Two-panel axial: CT | PSMA PET, 18F tracer.
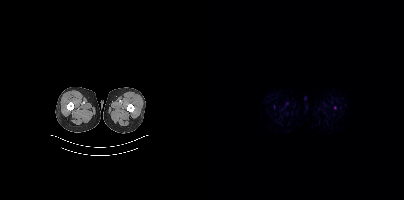
Negative for PSMA-avid disease on this slice.